modality: PSMA PET/CT | tracer: 18F | view: axial
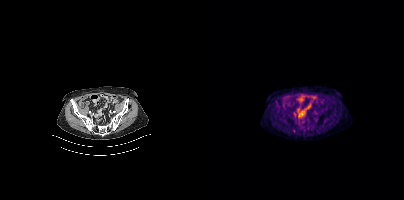
No PSMA-avid tumor lesions on this slice.